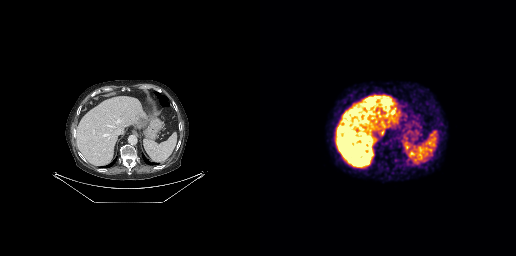
modality: PSMA PET/CT | tracer: [68Ga]Ga-PSMA-11 | view: axial | PET matrix: 256×256
No PSMA-avid tumor lesions on this slice.